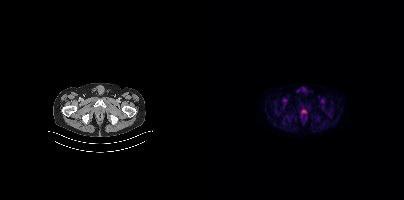
modality: PSMA PET/CT | tracer: 18F-PSMA | view: axial
Negative for PSMA-avid disease on this slice.